Paired axial CT (left) and PSMA PET (right), 18F-PSMA tracer. Acquired on Siemens Biograph mCT Flow 20.
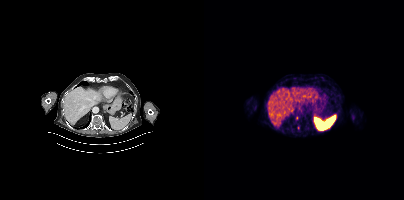
No tumor lesions annotated on this slice.